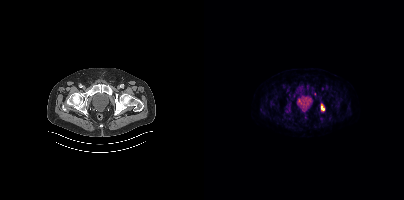
{"modality":"PSMA PET/CT","view":"axial","tracer":"[18F]PSMA-1007","image_size":[404,200],"boxes_on":"pet_panel","coord_format":"x0,y0,x1,y1","lesion_bboxes":[[321,104,324,110]]}